modality: PSMA PET/CT | tracer: [18F]PSMA-1007 | view: axial | PET matrix: 168×168 | deidentification: rectangle blanked before release
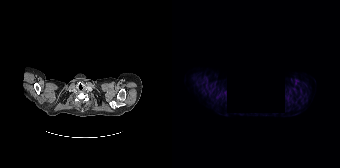
This slice has no annotated PSMA-avid lesion.